Paired axial CT (left) and PSMA PET (right), 68Ga tracer.
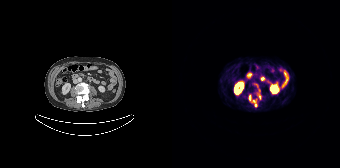
Coordinates are pixels of the whole 340×168 image, on the PET (right) panel. (showing 3 of 4 foci) PSMA-avid tumor lesion bounding box (x1, y1, x2, y2): x1=249 y1=95 x2=250 y2=100. Small PSMA-avid foci (2 to 4 PET voxels across) near (center x, center y): (255, 105) / (259, 97).